Technique: Two-panel axial: CT | PSMA PET, [18F]PSMA-1007 tracer. acquired on GE Discovery 690. PET matrix 256×256, 2.7 mm in-plane voxel size.
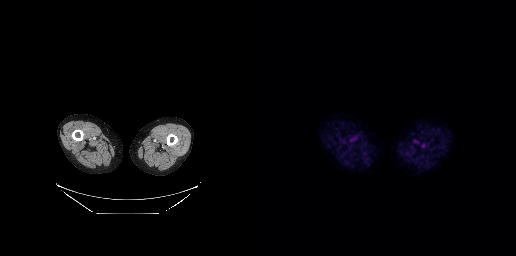
Findings: This slice has no annotated PSMA-avid lesion.